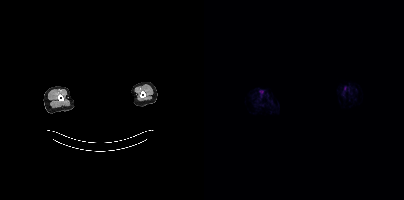
{"modality":"PSMA PET/CT","view":"axial","tracer":"18F-PSMA","image_size":[404,200],"boxes_on":"pet_panel","coord_format":"x0,y0,x1,y1","de-identification":"head region blacked out before release","psma_avid_lesions":false}